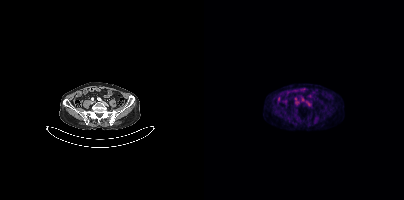
Technique: Paired axial CT (left) and PSMA PET (right), 18F-PSMA tracer. slice 121 of 401. PET matrix 200×200, 4.1 mm in-plane voxel size.
Findings: No tumor lesions annotated on this slice.